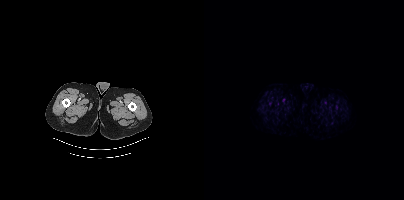
modality: PSMA PET/CT | tracer: [18F]PSMA-1007 | view: axial | PET matrix: 200×200
Negative for PSMA-avid disease on this slice.